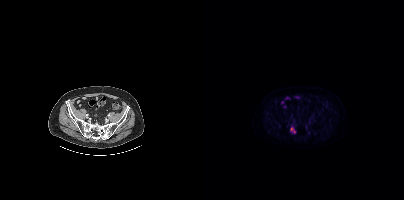
Only PSMA-avid lesion pieces thinner than 2 PET voxels on this slice (not listed).